Technique: Paired axial CT (left) and PSMA PET (right), 18F-PSMA tracer.
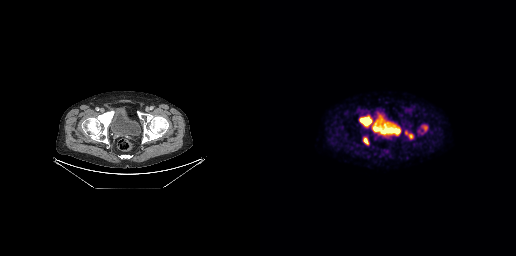
Findings: Coordinates are pixels of the whole 516×256 image, on the PET (right) panel. PSMA-avid tumor lesion bounding boxes (x0, y0)-(x1, y1): (359, 116)-(372, 126); (418, 124)-(428, 134); (405, 132)-(413, 139); (363, 137)-(368, 144).